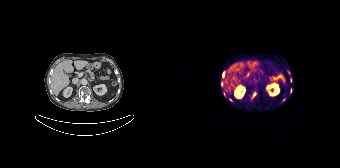
{"image_size":[340,168],"boxes_on":"pet_panel","coord_format":"x0,y0,x1,y1","partial":true,"lesion_bboxes":[[252,92,256,98],[221,82,223,87],[229,98,233,101],[223,72,224,76]],"small_foci_centers":[[224,94]],"modality":"PSMA PET/CT","view":"axial","tracer":"68Ga"}